modality: PSMA PET/CT | tracer: 18F | view: axial | PET matrix: 256×256
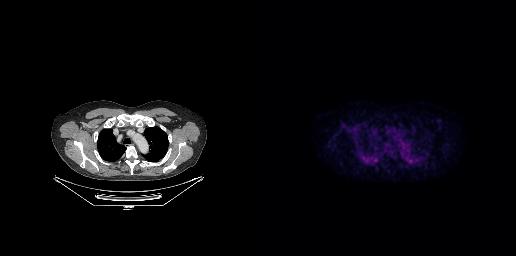
Negative for PSMA-avid disease on this slice.